Paired axial CT (left) and PSMA PET (right), 18F tracer. Acquired on Siemens Biograph mCT Flow 20. PET matrix 200×200, 4.1 mm in-plane voxel size.
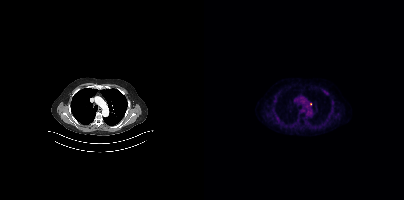
Only PSMA-avid lesion pieces thinner than 2 PET voxels on this slice (not listed).